Paired axial CT (left) and PSMA PET (right), [18F]PSMA-1007 tracer. Acquired on Siemens Biograph mCT Flow 20. PET matrix 200×200, 4.1 mm in-plane voxel size.
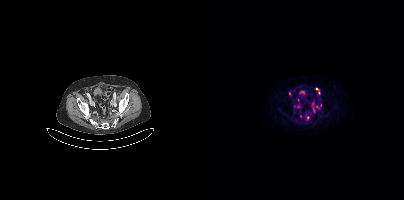
Coordinates are pixels of the whole 404×200 image, on the PET (right) panel. (showing 4 of 9 foci) Small PSMA-avid foci (2 to 4 PET voxels across) near (center x, center y): (298, 100) | (307, 117) | (316, 88) | (300, 116).